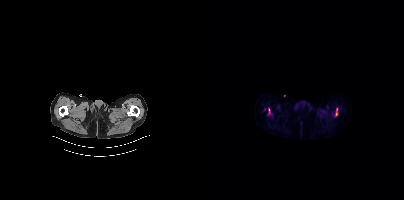
Technique: Two-panel axial: CT | PSMA PET, 18F-PSMA tracer. PET matrix 200×200, 4.1 mm in-plane voxel size.
Findings: Coordinates are pixels of the whole 404×200 image, on the PET (right) panel. PSMA-avid tumor lesion bounding boxes (x0,y0,x1,y1): [335,108,337,115] [268,108,270,113].